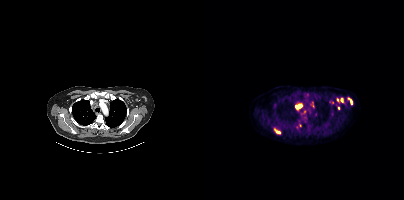
{"modality":"PSMA PET/CT","view":"axial","tracer":"[18F]PSMA-1007","image_size":[404,200],"boxes_on":"pet_panel","coord_format":"x0,y0,x1,y1","partial":true,"lesion_bboxes":[[295,103,302,109],[274,129,280,133],[348,98,352,104],[336,105,339,109]],"small_foci_centers":[[306,94],[304,111],[296,126],[342,99],[300,125],[337,99],[313,105],[332,113],[332,102]]}